Left: CT. Right: PSMA PET, same axial level, 18F-PSMA tracer. Slice 32 of 135. PET matrix 168×168, 4.1 mm in-plane voxel size.
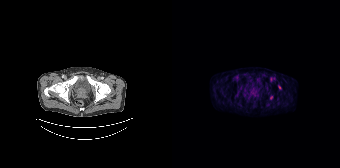
Coordinates are pixels of the whole 340×168 image, on the PET (right) panel. PSMA-avid tumor lesion bounding boxes:
| # | x0 | y0 | x1 | y1 |
|---|---|---|---|---|
| 1 | 278 | 85 | 281 | 89 |
Small PSMA-avid focus (2 to 4 PET voxels across) near (center x, center y): (271, 97).